modality: PSMA PET/CT | tracer: [18F]PSMA-1007 | view: axial
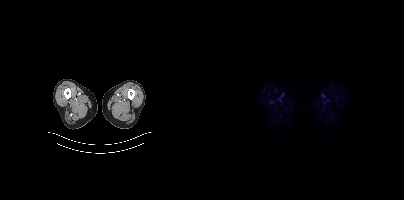
No PSMA-avid tumor lesions on this slice.